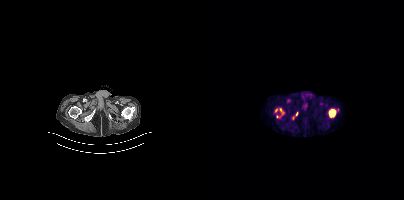
Left: CT. Right: PSMA PET, same axial level, 18F-PSMA tracer. Slice position z = -1570 mm. Coordinates are pixels of the whole 404×200 image, on the PET (right) panel. (showing 3 of 4 foci) PSMA-avid tumor lesion bounding boxes (x1, y1, x2, y2): x1=292 y1=113 x2=297 y2=119 / x1=280 y1=108 x2=284 y2=114. Small PSMA-avid focus (2 to 4 PET voxels across) near (center x, center y): (276, 110).